- Two-panel axial: CT | PSMA PET, 18F-PSMA tracer
- acquired on Siemens Biograph mCT Flow 20
- PET matrix 200×200, 4.1 mm in-plane voxel size
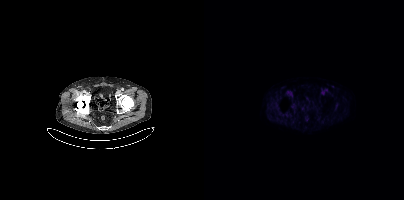
Findings: No PSMA-avid tumor lesions on this slice.